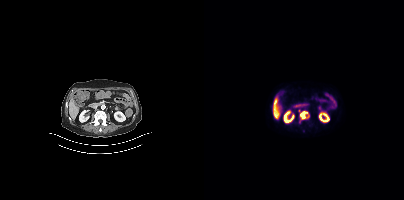
{"modality":"PSMA PET/CT","view":"axial","tracer":"18F","image_size":[404,200],"boxes_on":"pet_panel","coord_format":"x0,y0,x1,y1","lesion_bboxes":[[300,111,307,118]]}